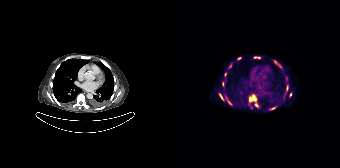
{"image_size":[340,168],"boxes_on":"pet_panel","coord_format":"x0,y0,x1,y1","partial":true,"lesion_bboxes":[[249,94,258,107],[273,60,281,68],[226,97,231,105],[219,93,224,100],[254,57,259,58],[286,85,288,90],[271,107,275,109]],"small_foci_centers":[[239,58],[222,83],[290,94],[225,74],[230,65]],"modality":"PSMA PET/CT","view":"axial","tracer":"[68Ga]Ga-PSMA-11"}